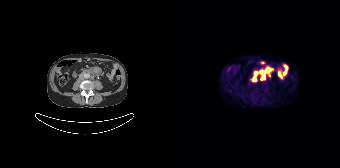
Paired axial CT (left) and PSMA PET (right), 68Ga tracer. Slice position z = -1378 mm. Coordinates are pixels of the whole 340×168 image, on the PET (right) panel. (showing 5 of 6 foci) Small PSMA-avid foci (2 to 4 PET voxels across) near (center x, center y): (267, 69); (254, 78); (255, 73); (263, 77); (261, 71).